Left: CT. Right: PSMA PET, same axial level, [18F]PSMA-1007 tracer. Acquired on Siemens Biograph mCT Flow 20. Slice position z = -958 mm. PET matrix 200×200, 4.1 mm in-plane voxel size.
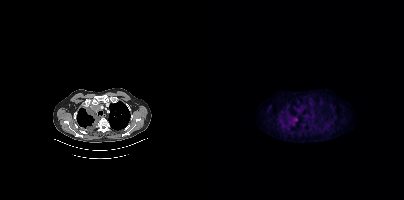
Coordinates are pixels of the whole 404×200 image, on the PET (right) panel. PSMA-avid tumor lesion bounding box (x0, y0)-(x1, y1): (289, 117)-(297, 125).